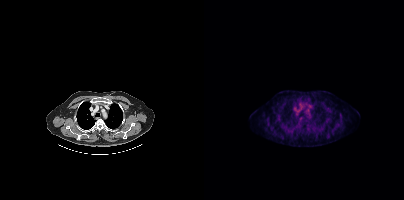
Negative for PSMA-avid disease on this slice.